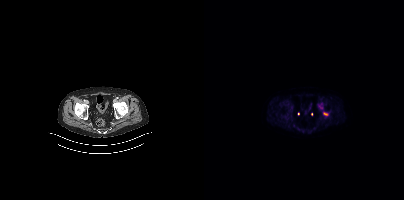
Two-panel axial: CT | PSMA PET, 18F-PSMA tracer. PET matrix 200×200, 4.1 mm in-plane voxel size. Coordinates are pixels of the whole 404×200 image, on the PET (right) panel. PSMA-avid tumor lesion bounding box (x0,y0,x1,y1): [323,112,327,114].